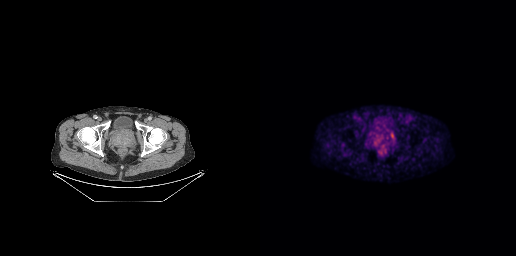
{"modality":"PSMA PET/CT","view":"axial","tracer":"[18F]PSMA-1007","image_size":[516,256],"boxes_on":"pet_panel","coord_format":"x0,y0,x1,y1","lesion_bboxes":[[390,132,394,138]]}